- Two-panel axial: CT | PSMA PET, [18F]PSMA-1007 tracer
- slice 384 of 466
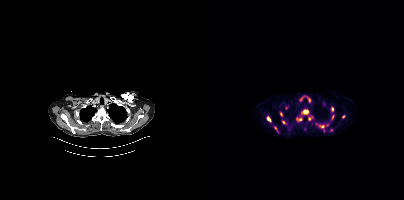
Findings: Coordinates are pixels of the whole 404×200 image, on the PET (right) panel. (showing 12 of 14 foci) PSMA-avid tumor lesion bounding boxes (x1, y1, x2, y2): x1=301 y1=109 x2=308 y2=114 | x1=296 y1=117 x2=301 y2=122 | x1=266 y1=116 x2=271 y2=122 | x1=282 y1=120 x2=286 y2=124 | x1=274 y1=126 x2=278 y2=132 | x1=319 y1=125 x2=324 y2=127 | x1=280 y1=112 x2=282 y2=116 | x1=331 y1=107 x2=333 y2=111 | x1=332 y1=115 x2=333 y2=119. Small PSMA-avid foci (2 to 4 PET voxels across) near (center x, center y): (309, 118) | (286, 108) | (343, 116).